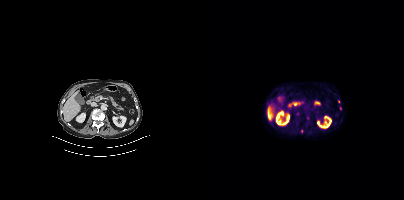
- Paired axial CT (left) and PSMA PET (right), 18F-PSMA tracer
- acquired on Siemens Biograph mCT Flow 20
Findings: Only PSMA-avid lesion pieces thinner than 2 PET voxels on this slice (not listed).